modality: PSMA PET/CT | tracer: 18F | view: axial | PET matrix: 200×200
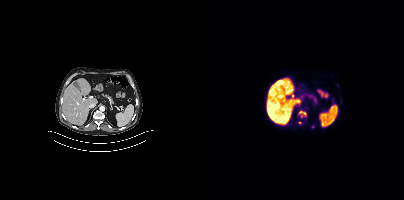
Coordinates are pixels of the whole 404×200 image, on the PET (right) panel. PSMA-avid tumor lesion bounding box (x0,y0,x1,y1): [299,111,306,117]. Small PSMA-avid focus (2 to 4 PET voxels across) near (center x, center y): (299, 122).